Technique: Paired axial CT (left) and PSMA PET (right), 18F-PSMA tracer. acquired on Siemens Biograph mCT Flow 20.
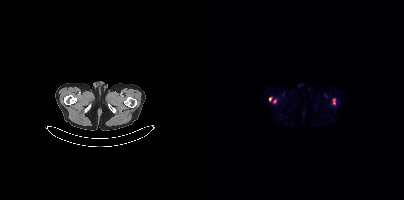
Findings: Coordinates are pixels of the whole 404×200 image, on the PET (right) panel. PSMA-avid tumor lesion bounding boxes (x0, y0)-(x1, y1): (333, 98)-(335, 104) | (269, 97)-(272, 101) | (273, 99)-(276, 103).